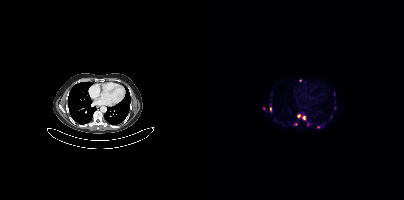
Coordinates are pixels of the whole 404×200 image, on the PET (right) panel. PSMA-avid tumor lesion bounding boxes (partial; 2 more foci not listed):
| # | x0 | y0 | x1 | y1 |
|---|---|---|---|---|
| 1 | 329 | 116 | 331 | 120 |
Small PSMA-avid foci (2 to 4 PET voxels across) near (center x, center y): (303, 117); (300, 80); (298, 115); (274, 119); (318, 126); (270, 107); (334, 107); (263, 108).
Paired axial CT (left) and PSMA PET (right), 68Ga tracer. Slice 268 of 411.